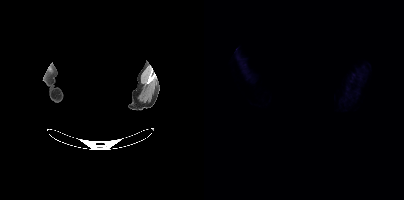
- the face region was removed for patient privacy by blanking a rectangle over the head
- Paired axial CT (left) and PSMA PET (right), 18F tracer
Findings: Negative for PSMA-avid disease on this slice.